- Left: CT. Right: PSMA PET, same axial level, 18F tracer
- acquired on Siemens Biograph mCT Flow 20
- slice position z = -722 mm
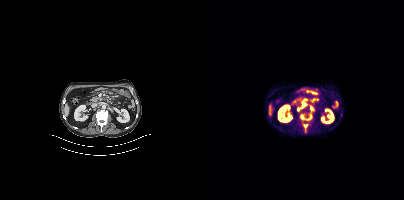
Findings: Coordinates are pixels of the whole 404×200 image, on the PET (right) panel. PSMA-avid tumor lesion bounding boxes (x1, y1, x2, y2): x1=300 y1=114 x2=312 y2=132 / x1=297 y1=102 x2=306 y2=111. Small PSMA-avid focus (2 to 4 PET voxels across) near (center x, center y): (311, 108).